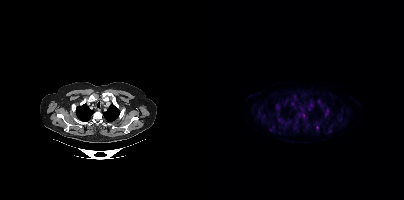
Coordinates are pixels of the whole 404×200 image, on the PET (right) panel. (showing 12 of 15 foci) PSMA-avid tumor lesion bounding boxes (x0, y0)-(x1, y1): (298, 112)-(305, 118) | (324, 107)-(329, 115) | (285, 97)-(289, 104) | (276, 107)-(279, 111). Small PSMA-avid foci (2 to 4 PET voxels across) near (center x, center y): (279, 119) | (304, 94) | (329, 129) | (321, 123) | (271, 130) | (319, 100) | (321, 107) | (317, 127).